Technique: Left: CT. Right: PSMA PET, same axial level, 18F tracer. slice 237 of 375.
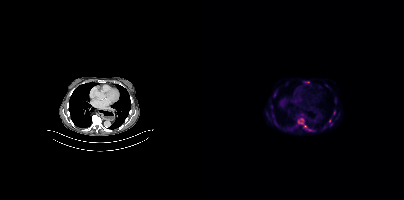
Findings: Coordinates are pixels of the whole 404×200 image, on the PET (right) panel. PSMA-avid tumor lesion bounding boxes (x0,y0,x1,y1): [297,118,311,130]; [305,81,309,83]. Small PSMA-avid foci (2 to 4 PET voxels across) near (center x, center y): (334, 112); (329, 121).